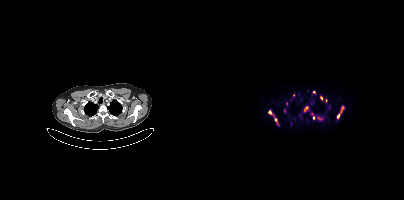
Coordinates are pixels of the whole 404×200 image, on the PET (right) panel. (showing 11 of 17 foci) PSMA-avid tumor lesion bounding boxes (x0,y0,x1,y1): [340,105,344,112], [317,116,322,120], [268,111,274,116], [275,119,278,125], [337,114,339,118]. Small PSMA-avid foci (2 to 4 PET voxels across) near (center x, center y): (321, 97), (306, 108), (284, 110), (314, 92), (313, 118), (293, 95).